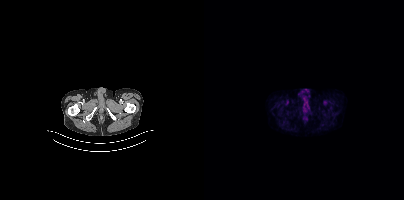
Findings: No tumor lesions annotated on this slice.
- Two-panel axial: CT | PSMA PET, 18F tracer
- acquired on Siemens Biograph mCT Flow 20
- PET matrix 200×200, 4.1 mm in-plane voxel size